Left: CT. Right: PSMA PET, same axial level, 18F-PSMA tracer. Slice 300 of 425.
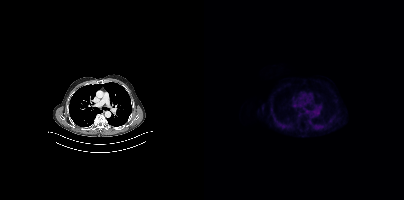
No tumor lesions annotated on this slice.